Two-panel axial: CT | PSMA PET, [18F]PSMA-1007 tracer. Acquired on Siemens Biograph mCT Flow 20. PET matrix 200×200, 4.1 mm in-plane voxel size.
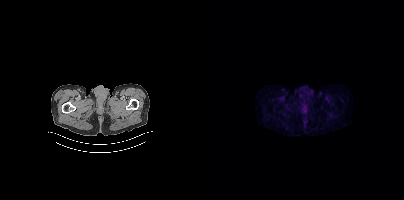
This slice has no annotated PSMA-avid lesion.